Technique: Paired axial CT (left) and PSMA PET (right), [18F]PSMA-1007 tracer. acquired on Siemens Biograph mCT Flow 20. PET matrix 200×200, 4.1 mm in-plane voxel size.
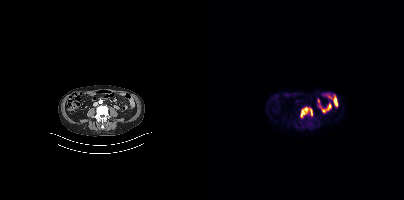
Findings: Coordinates are pixels of the whole 404×200 image, on the PET (right) panel. PSMA-avid tumor lesion bounding box (x0,y0,x1,y1): [300,107,312,117].